Paired axial CT (left) and PSMA PET (right), 18F-PSMA tracer. PET matrix 200×200, 4.1 mm in-plane voxel size.
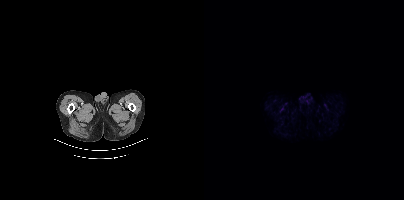
Negative for PSMA-avid disease on this slice.